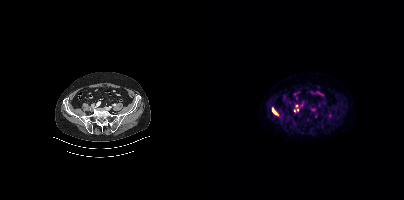
Coordinates are pixels of the whole 404×200 image, on the PET (right) panel. PSMA-avid tumor lesion bounding boxes (partial; 3 more foci not listed):
| # | x0 | y0 | x1 | y1 |
|---|---|---|---|---|
| 1 | 272 | 108 | 277 | 114 |
Left: CT. Right: PSMA PET, same axial level, [18F]PSMA-1007 tracer.